modality: PSMA PET/CT | tracer: 68Ga | view: axial | PET matrix: 168×168
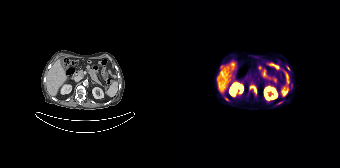
Coordinates are pixels of the whole 340×168 image, on the PET (right) panel. PSMA-avid tumor lesion bounding boxes (x0, y0)-(x1, y1): (249, 85)-(256, 94) | (279, 100)-(283, 103) | (287, 66)-(289, 70). Small PSMA-avid foci (2 to 4 PET voxels across) near (center x, center y): (226, 99) | (291, 85).